The head region is masked for de-identification. Two-panel axial: CT | PSMA PET, 18F tracer. Slice position z = -13 mm. PET matrix 256×256, 2.7 mm in-plane voxel size.
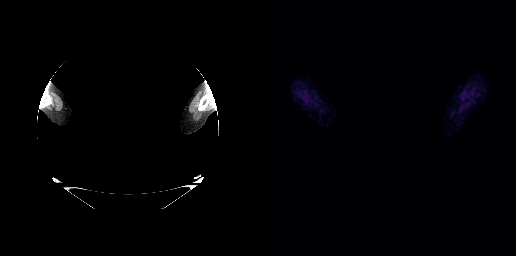
This slice has no annotated PSMA-avid lesion.